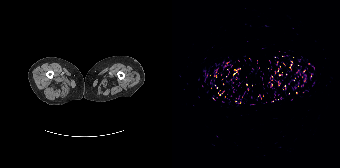
This slice has no annotated PSMA-avid lesion.